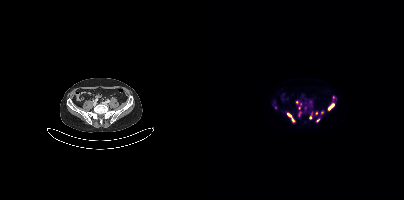
Paired axial CT (left) and PSMA PET (right), 18F tracer. Acquired on Siemens Biograph mCT Flow 20. Slice 120 of 407. Coordinates are pixels of the whole 404×200 image, on the PET (right) panel. (showing 9 of 12 foci) PSMA-avid tumor lesion bounding boxes (x1, y1, x2, y2): x1=287 y1=113 x2=295 y2=122; x1=328 y1=104 x2=333 y2=109; x1=299 y1=112 x2=300 y2=117. Small PSMA-avid foci (2 to 4 PET voxels across) near (center x, center y): (317, 120); (316, 113); (296, 102); (299, 108); (321, 112); (310, 117).